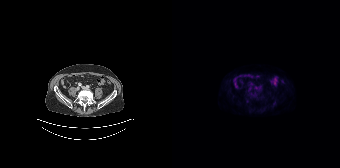
No tumor lesions annotated on this slice. Paired axial CT (left) and PSMA PET (right), [18F]PSMA-1007 tracer. Acquired on Siemens Biograph 64-4R TruePoint. Slice 55 of 165.